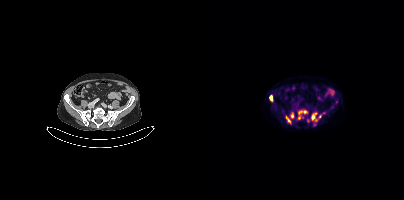
Technique: Paired axial CT (left) and PSMA PET (right), [18F]PSMA-1007 tracer. slice 131 of 415. PET matrix 200×200, 4.1 mm in-plane voxel size.
Findings: Coordinates are pixels of the whole 404×200 image, on the PET (right) panel. (showing 7 of 8 foci) PSMA-avid tumor lesion bounding boxes (x0,y0,x1,y1): [311,113,316,121]; [298,110,307,114]; [269,95,272,101]; [286,116,290,122]; [291,113,293,117]. Small PSMA-avid foci (2 to 4 PET voxels across) near (center x, center y): (299, 118); (319, 116).